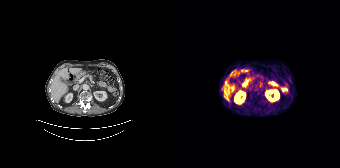
{"modality":"PSMA PET/CT","view":"axial","tracer":"68Ga","image_size":[340,168],"boxes_on":"pet_panel","coord_format":"x0,y0,x1,y1","psma_avid_lesions":false}